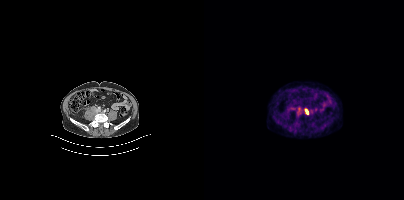
Coordinates are pixels of the whole 404×200 image, on the PET (right) panel. PSMA-avid tumor lesion bounding boxes (x0,y0,x1,y1): [297,109,300,113]; [305,109,308,114].